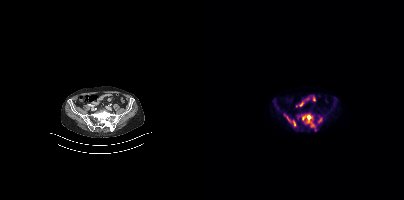
modality: PSMA PET/CT | tracer: 18F | view: axial
Coordinates are pixels of the whole 404×200 image, on the PET (right) panel. PSMA-avid tumor lesion bounding boxes (x0, y0)-(x1, y1): (296, 114)-(316, 131) / (284, 114)-(290, 122) / (292, 120)-(295, 126) / (318, 118)-(322, 122).